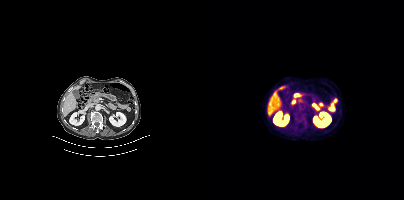
Negative for PSMA-avid disease on this slice.